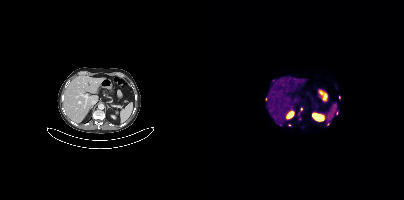
Findings: Coordinates are pixels of the whole 404×200 image, on the PET (right) panel. (showing 5 of 6 foci) PSMA-avid tumor lesion bounding box (x1, y1, x2, y2): x1=298 y1=108 x2=302 y2=114. Small PSMA-avid foci (2 to 4 PET voxels across) near (center x, center y): (289, 125); (337, 112); (339, 97); (328, 124).
Technique: Paired axial CT (left) and PSMA PET (right), [68Ga]Ga-PSMA-11 tracer.